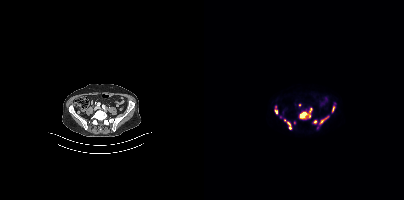
Coordinates are pixels of the whole 404×200 image, on the PET (right) panel. (showing 11 of 13 foci) PSMA-avid tumor lesion bounding boxes (x0,y0,x1,y1): [300,112,307,118], [320,116,328,123], [287,122,291,129], [332,107,334,111], [310,108,311,112]. Small PSMA-avid foci (2 to 4 PET voxels across) near (center x, center y): (276, 111), (315, 121), (309, 116), (280, 117), (284, 120), (294, 122).